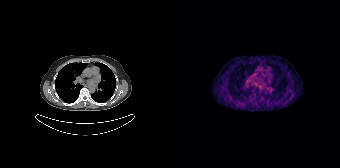
Findings: Coordinates are pixels of the whole 340×168 image, on the PET (right) panel. Small PSMA-avid focus (2 to 4 PET voxels across) near (center x, center y): (255, 84).
Technique: Paired axial CT (left) and PSMA PET (right), 68Ga-PSMA tracer.